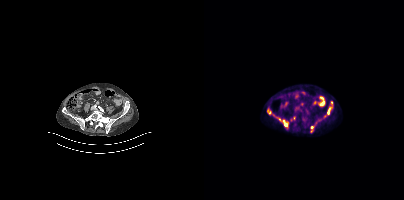
Coordinates are pixels of the whole 404×200 image, on the PET (right) panel. (showing 4 of 5 foci) PSMA-avid tumor lesion bounding boxes (x0, y0)-(x1, y1): (284, 123)-(288, 129) | (267, 109)-(271, 114) | (327, 107)-(331, 112). Small PSMA-avid focus (2 to 4 PET voxels across) near (center x, center y): (278, 118). Left: CT. Right: PSMA PET, same axial level, 18F-PSMA tracer. Slice position z = -1404 mm.